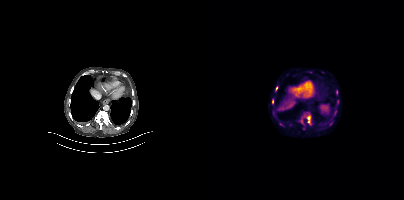
Coordinates are pixels of the whole 404×200 image, on the PET (right) panel. (showing 13 of 14 foci) PSMA-avid tumor lesion bounding boxes (x0, y0)-(x1, y1): (300, 111)-(311, 125) / (272, 108)-(276, 115) / (336, 89)-(338, 95) / (279, 121)-(282, 125) / (302, 126)-(306, 130) / (275, 86)-(278, 90) / (272, 99)-(273, 104) / (334, 110)-(336, 115) / (337, 100)-(339, 104). Small PSMA-avid foci (2 to 4 PET voxels across) near (center x, center y): (310, 72) / (326, 126) / (331, 123) / (279, 107). Paired axial CT (left) and PSMA PET (right), 18F-PSMA tracer. Acquired on Siemens Biograph mCT Flow 20.